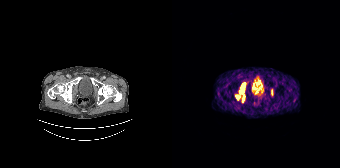
{"modality":"PSMA PET/CT","view":"axial","tracer":"68Ga-PSMA","image_size":[340,168],"boxes_on":"pet_panel","coord_format":"x0,y0,x1,y1","lesion_bboxes":[[241,83,245,101],[271,89,272,95],[236,95,238,99]]}